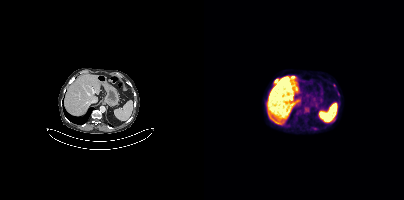
- Two-panel axial: CT | PSMA PET, [18F]PSMA-1007 tracer
- slice 194 of 373
Findings: Coordinates are pixels of the whole 404×200 image, on the PET (right) panel. (showing 1 of 2 foci) PSMA-avid tumor lesion bounding box (x0, y0)-(x1, y1): (274, 79)-(278, 82).